- Paired axial CT (left) and PSMA PET (right), [18F]PSMA-1007 tracer
- slice 239 of 381
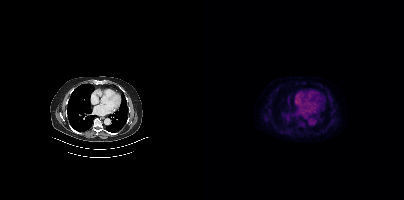
Findings: Only PSMA-avid lesion pieces thinner than 2 PET voxels on this slice (not listed).